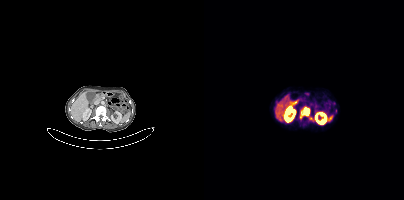
Coordinates are pixels of the whole 404×200 image, on the PET (right) panel. (showing 1 of 4 foci) PSMA-avid tumor lesion bounding box (x1, y1, x2, y2): x1=300 y1=107 x2=309 y2=117.